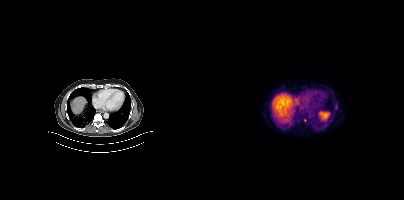
Coordinates are pixels of the whole 404×200 image, on the PET (right) panel. PSMA-avid tumor lesion bounding boxes:
| # | x0 | y0 | x1 | y1 |
|---|---|---|---|---|
| 1 | 304 | 118 | 306 | 122 |
Small PSMA-avid focus (2 to 4 PET voxels across) near (center x, center y): (336, 106).
Left: CT. Right: PSMA PET, same axial level, 18F tracer. Acquired on Siemens Biograph mCT Flow 20. Slice 256 of 409. PET matrix 200×200, 4.1 mm in-plane voxel size.